Left: CT. Right: PSMA PET, same axial level, 18F tracer. Acquired on Siemens Biograph 64-4R TruePoint. PET matrix 168×168, 4.1 mm in-plane voxel size.
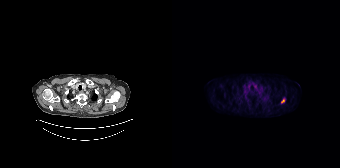
Coordinates are pixels of the whole 340×168 image, on the PET (right) panel. Small PSMA-avid focus (2 to 4 PET voxels across) near (center x, center y): (282, 100).